- Left: CT. Right: PSMA PET, same axial level, 18F tracer
- slice 332 of 407
- PET matrix 200×200, 4.1 mm in-plane voxel size
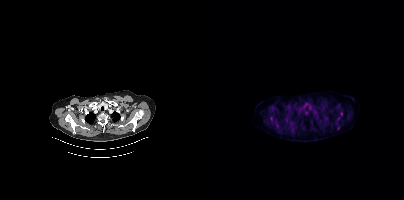
Findings: Coordinates are pixels of the whole 404×200 image, on the PET (right) panel. (showing 2 of 3 foci) Small PSMA-avid foci (2 to 4 PET voxels across) near (center x, center y): (341, 113); (338, 118).